Two-panel axial: CT | PSMA PET, [68Ga]Ga-PSMA-11 tracer. Acquired on GE Discovery 690. PET matrix 256×256, 2.7 mm in-plane voxel size.
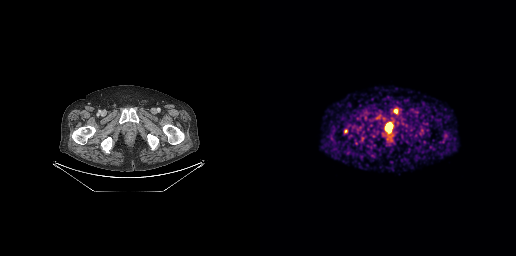
Only PSMA-avid lesion pieces thinner than 2 PET voxels on this slice (not listed).